modality: PSMA PET/CT | tracer: 68Ga | view: axial | PET matrix: 200×200
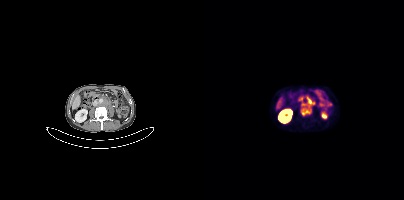
Coordinates are pixels of the whole 404×200 image, on the PET (right) panel. PSMA-avid tumor lesion bounding box (x1, y1, x2, y2): x1=300 y1=97 x2=314 y2=116. Small PSMA-avid focus (2 to 4 PET voxels across) near (center x, center y): (301, 99).